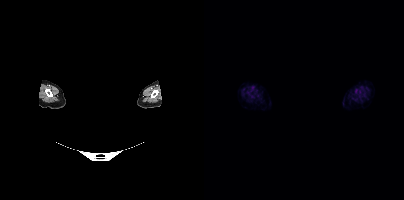
{"image_size":[404,200],"boxes_on":"pet_panel","coord_format":"x0,y0,x1,y1","psma_avid_lesions":false,"redaction":"privacy mask over head","modality":"PSMA PET/CT","view":"axial","tracer":"18F"}